Technique: Two-panel axial: CT | PSMA PET, 18F-PSMA tracer. slice 45 of 195. PET matrix 168×168, 4.1 mm in-plane voxel size.
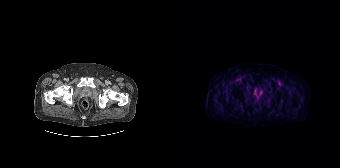
Findings: No PSMA-avid tumor lesions on this slice.